- Paired axial CT (left) and PSMA PET (right), [68Ga]Ga-PSMA-11 tracer
- acquired on GE Discovery 690
- PET matrix 256×256, 2.7 mm in-plane voxel size
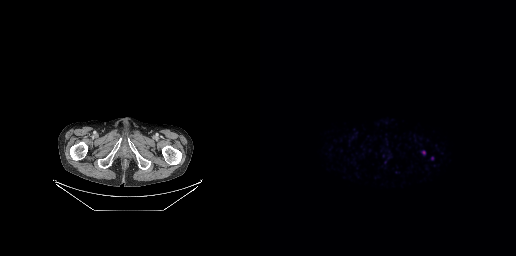
Findings: Only PSMA-avid lesion pieces thinner than 2 PET voxels on this slice (not listed).